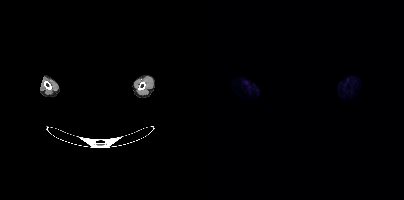
{"modality":"PSMA PET/CT","view":"axial","tracer":"[18F]PSMA-1007","image_size":[404,200],"boxes_on":"pet_panel","coord_format":"x0,y0,x1,y1","de-identification":"face masked with black rectangle","psma_avid_lesions":false}